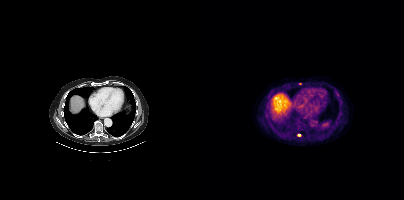
Coordinates are pixels of the whole 404×200 image, on the PET (right) panel. (showing 3 of 4 foci) Small PSMA-avid foci (2 to 4 PET voxels across) near (center x, center y): (299, 134) / (300, 83) / (337, 94).
modality: PSMA PET/CT | tracer: [18F]PSMA-1007 | view: axial | PET matrix: 200×200